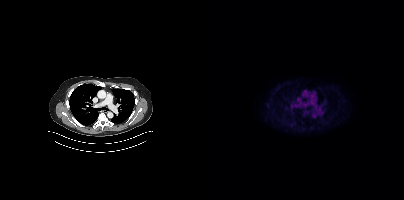
This slice has no annotated PSMA-avid lesion. Left: CT. Right: PSMA PET, same axial level, 18F tracer. Acquired on Siemens Biograph mCT Flow 20. Slice 308 of 436. PET matrix 200×200, 4.1 mm in-plane voxel size.